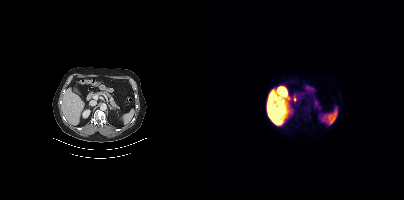
Paired axial CT (left) and PSMA PET (right), 18F-PSMA tracer. Slice 222 of 458. PET matrix 200×200, 4.1 mm in-plane voxel size. No tumor lesions annotated on this slice.